Paired axial CT (left) and PSMA PET (right), [18F]PSMA-1007 tracer. Acquired on Siemens Biograph mCT Flow 20.
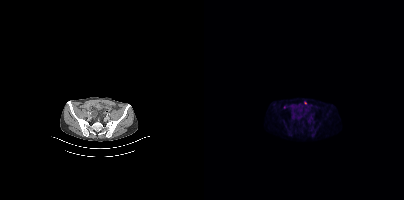
Coordinates are pixels of the whole 404×200 image, on the PET (right) panel. Small PSMA-avid focus (2 to 4 PET voxels across) near (center x, center y): (305, 102).